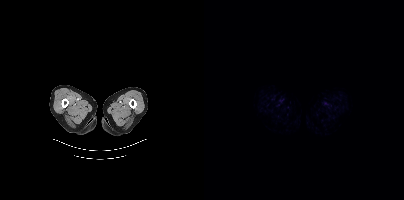
Technique: Paired axial CT (left) and PSMA PET (right), 18F-PSMA tracer. acquired on Siemens Biograph mCT Flow 20. slice 15 of 405. PET matrix 200×200, 4.1 mm in-plane voxel size.
Findings: Negative for PSMA-avid disease on this slice.